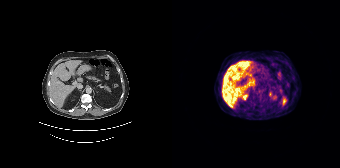
Paired axial CT (left) and PSMA PET (right), 68Ga tracer. Acquired on Siemens Biograph 64-4R TruePoint. Slice 91 of 165. PET matrix 168×168, 4.1 mm in-plane voxel size. No PSMA-avid tumor lesions on this slice.